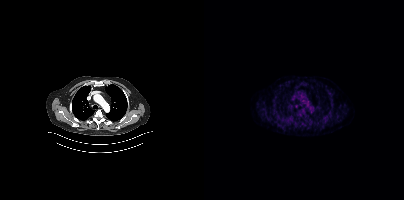
Findings: Coordinates are pixels of the whole 404×200 image, on the PET (right) panel. Small PSMA-avid focus (2 to 4 PET voxels across) near (center x, center y): (296, 106).
- Two-panel axial: CT | PSMA PET, 18F-PSMA tracer
- acquired on Siemens Biograph mCT Flow 20
- slice position z = 174 mm